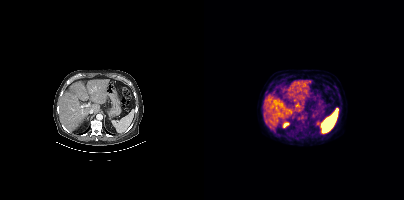
Coordinates are pixels of the whole 404×200 image, on the PET (right) panel. Small PSMA-avid focus (2 to 4 PET voxels across) near (center x, center y): (298, 118).